modality: PSMA PET/CT | tracer: 18F-PSMA | view: axial
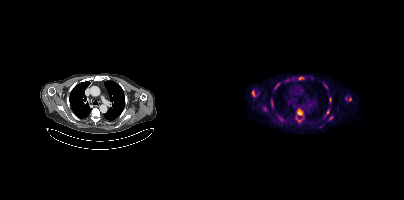
Coordinates are pixels of the whole 404×200 image, on the PET (right) panel. (showing 9 of 10 foci) PSMA-avid tumor lesion bounding boxes (x0,y0,x1,y1): [297,109,302,115] [298,76,303,80] [325,109,329,116] [275,83,278,87] [329,97,331,102] [296,117,300,121] [252,91,254,95]. Small PSMA-avid foci (2 to 4 PET voxels across) near (center x, center y): (330, 117) (272, 103).